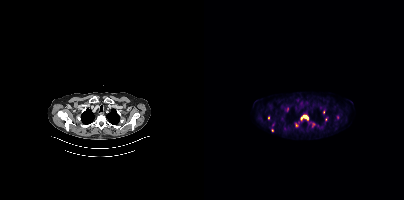
{"modality":"PSMA PET/CT","view":"axial","tracer":"[18F]PSMA-1007","image_size":[404,200],"boxes_on":"pet_panel","coord_format":"x0,y0,x1,y1","partial":true,"lesion_bboxes":[[300,114,308,120]],"small_foci_centers":[[297,124],[323,112],[272,130],[268,117]]}